Paired axial CT (left) and PSMA PET (right), [18F]PSMA-1007 tracer.
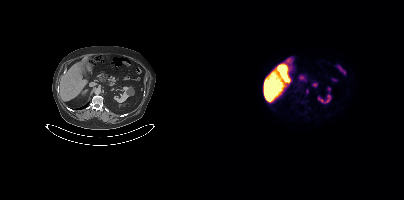
Coordinates are pixels of the whole 404×200 image, on the PET (right) panel. PSMA-avid tumor lesion bounding boxes:
| # | x0 | y0 | x1 | y1 |
|---|---|---|---|---|
| 1 | 306 | 89 | 308 | 93 |